modality: PSMA PET/CT | tracer: [18F]PSMA-1007 | view: axial | PET matrix: 200×200
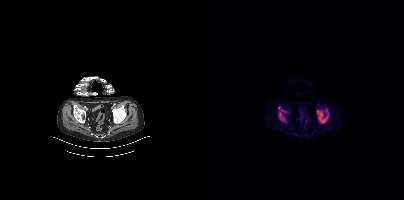
Coordinates are pixels of the whole 404×200 image, on the PET (right) panel. PSMA-avid tumor lesion bounding boxes (x0,y0,x1,y1): [316,109,329,123] [278,107,288,122].